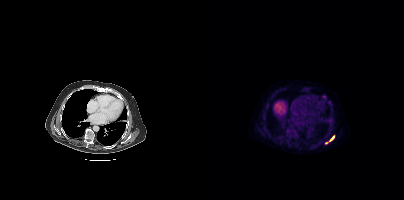
Coordinates are pixels of the whole 404×200 image, on the PET (right) panel. (showing 1 of 2 foci) PSMA-avid tumor lesion bounding box (x0, y0)-(x1, y1): (330, 136)-(334, 140).